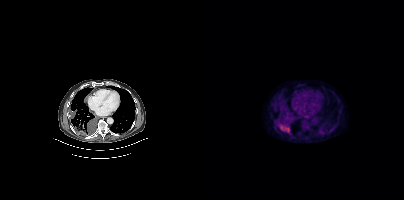
{"modality":"PSMA PET/CT","view":"axial","tracer":"18F-PSMA","image_size":[404,200],"boxes_on":"pet_panel","coord_format":"x0,y0,x1,y1","lesion_bboxes":[[277,121,290,134]]}